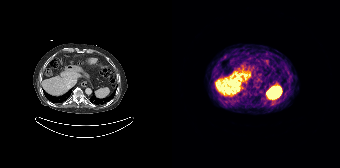
- Left: CT. Right: PSMA PET, same axial level, 68Ga-PSMA tracer
- acquired on Siemens Biograph 64-4R TruePoint
Findings: Only PSMA-avid lesion pieces thinner than 2 PET voxels on this slice (not listed).